Paired axial CT (left) and PSMA PET (right), 18F tracer. Acquired on Siemens Biograph mCT Flow 20. PET matrix 200×200, 4.1 mm in-plane voxel size.
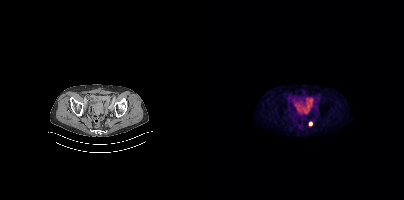
Coordinates are pixels of the whole 404×200 image, on the PET (right) panel. Small PSMA-avid focus (2 to 4 PET voxels across) near (center x, center y): (310, 123).